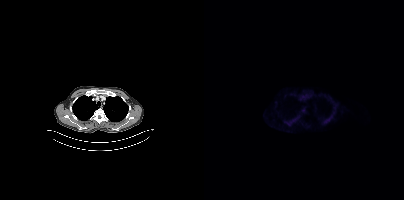
No PSMA-avid tumor lesions on this slice.